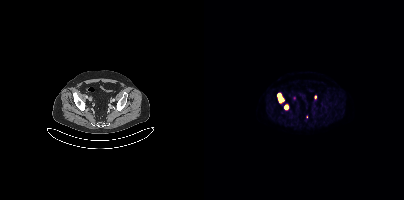
{"modality":"PSMA PET/CT","view":"axial","tracer":"18F","image_size":[404,200],"boxes_on":"pet_panel","coord_format":"x0,y0,x1,y1","lesion_bboxes":[[278,93,283,102],[284,105,288,109]],"small_foci_centers":[[315,97]]}